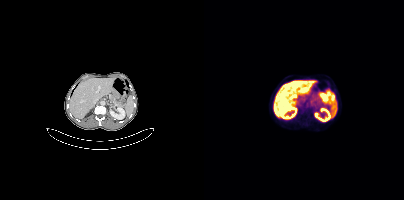
{"image_size":[404,200],"boxes_on":"pet_panel","coord_format":"x0,y0,x1,y1","lesion_bboxes":[[301,107,305,111]],"modality":"PSMA PET/CT","view":"axial","tracer":"18F-PSMA"}